modality: PSMA PET/CT | tracer: 68Ga | view: axial | PET matrix: 168×168
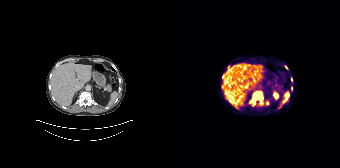
Coordinates are pixels of the whole 340×168 image, on the PET (right) panel. (showing 7 of 9 foci) PSMA-avid tumor lesion bounding boxes (x0, y0)-(x1, y1): (250, 91)-(262, 105); (278, 104)-(281, 108). Small PSMA-avid foci (2 to 4 PET voxels across) near (center x, center y): (267, 102); (222, 76); (291, 88); (291, 79); (286, 67).